Two-panel axial: CT | PSMA PET, [18F]PSMA-1007 tracer. Acquired on Siemens Biograph mCT Flow 20. PET matrix 200×200, 4.1 mm in-plane voxel size.
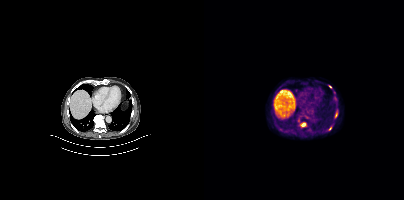
Coordinates are pixels of the whole 404×200 image, on the PET (right) panel. PSMA-avid tumor lesion bounding boxes:
| # | x0 | y0 | x1 | y1 |
|---|---|---|---|---|
| 1 | 300 | 122 | 306 | 126 |
Small PSMA-avid foci (2 to 4 PET voxels across) near (center x, center y): (336, 115); (330, 86); (330, 128).